modality: PSMA PET/CT | tracer: [18F]PSMA-1007 | view: axial | PET matrix: 200×200
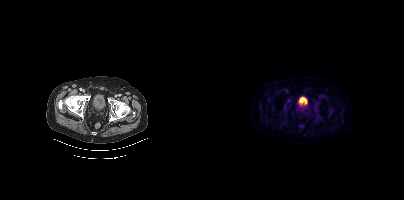
No PSMA-avid tumor lesions on this slice.